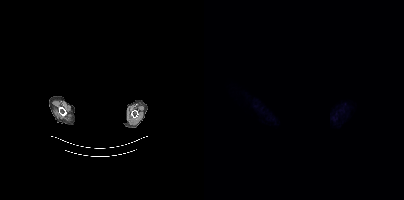
Findings: This slice has no annotated PSMA-avid lesion.
Technique: Paired axial CT (left) and PSMA PET (right), 18F-PSMA tracer. acquired on Siemens Biograph mCT Flow 20. slice position z = -1130 mm. PET matrix 200×200, 4.1 mm in-plane voxel size.
Note: A rectangle over the head was blacked out to remove identifiable facial features.